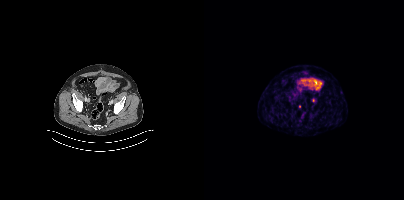
{"image_size":[404,200],"boxes_on":"pet_panel","coord_format":"x0,y0,x1,y1","lesion_bboxes":[],"small_foci_centers":[[313,100],[299,106]],"modality":"PSMA PET/CT","view":"axial","tracer":"68Ga"}